redaction: black rectangle is a privacy mask | modality: PSMA PET/CT | tracer: 18F-PSMA | view: axial
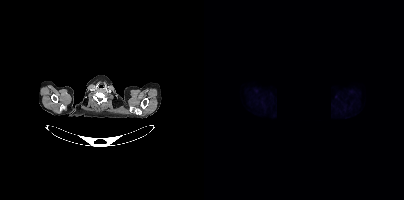
This slice has no annotated PSMA-avid lesion.